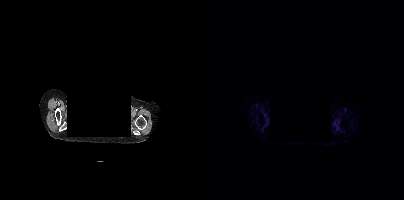
No tumor lesions annotated on this slice. An anonymization step blacked out a rectangle over the head in this scan. Two-panel axial: CT | PSMA PET, 68Ga-PSMA tracer. Acquired on Siemens Biograph mCT Flow 20. PET matrix 200×200, 4.1 mm in-plane voxel size.